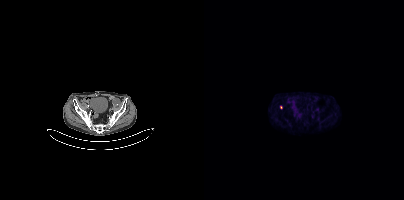
Findings: Coordinates are pixels of the whole 404×200 image, on the PET (right) panel. Small PSMA-avid focus (2 to 4 PET voxels across) near (center x, center y): (281, 107).
- Two-panel axial: CT | PSMA PET, 18F-PSMA tracer
- slice position z = -918 mm
- PET matrix 200×200, 4.1 mm in-plane voxel size